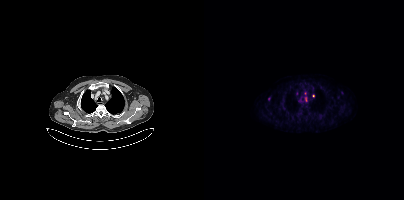
modality: PSMA PET/CT | tracer: 18F | view: axial
Coordinates are pixels of the whole 404×200 image, on the PET (right) panel. Small PSMA-avid foci (2 to 4 PET voxels across) near (center x, center y): (313, 95); (342, 92); (269, 99).